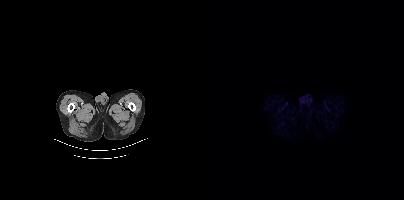
No PSMA-avid tumor lesions on this slice.